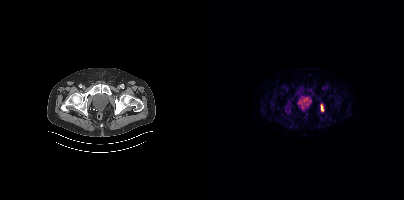
Coordinates are pixels of the whole 404×200 image, on the PET (right) panel. PSMA-avid tumor lesion bounding box (x0,y0,x1,y1): [320,105,324,111].